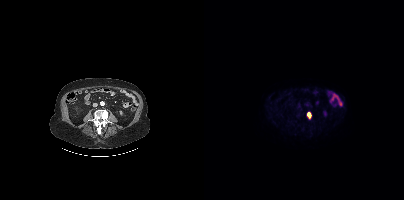
{"modality":"PSMA PET/CT","view":"axial","tracer":"[18F]PSMA-1007","image_size":[404,200],"boxes_on":"pet_panel","coord_format":"x0,y0,x1,y1","lesion_bboxes":[[307,112,310,117]]}